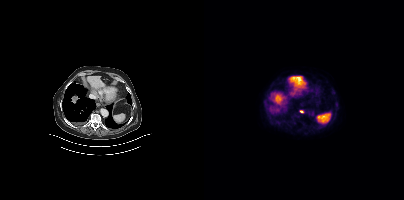
Left: CT. Right: PSMA PET, same axial level, 18F-PSMA tracer. Coordinates are pixels of the whole 404×200 image, on the PET (right) panel. Small PSMA-avid focus (2 to 4 PET voxels across) near (center x, center y): (301, 111).